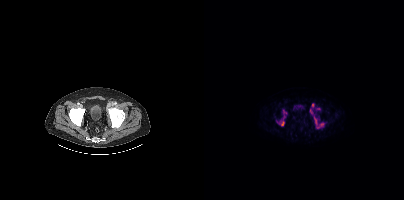
Coordinates are pixels of the whole 404×200 image, on the PET (right) panel. PSMA-avid tumor lesion bounding boxes (partial; 2 more foci not listed):
| # | x0 | y0 | x1 | y1 |
|---|---|---|---|---|
| 1 | 314 | 116 | 324 | 128 |
| 2 | 281 | 121 | 284 | 125 |
| 3 | 310 | 110 | 312 | 114 |
Small PSMA-avid foci (2 to 4 PET voxels across) near (center x, center y): (294, 107); (286, 112).
Two-panel axial: CT | PSMA PET, [18F]PSMA-1007 tracer. Slice position z = -978 mm. PET matrix 200×200, 4.1 mm in-plane voxel size.